Paired axial CT (left) and PSMA PET (right), 18F tracer.
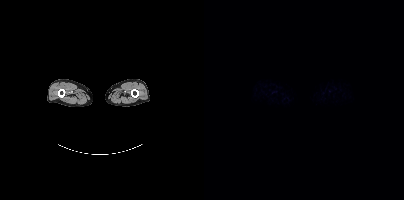
Negative for PSMA-avid disease on this slice.